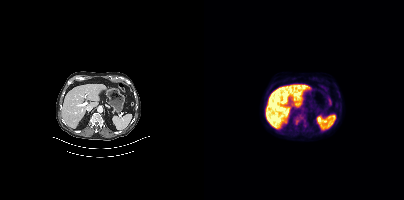
modality: PSMA PET/CT | tracer: 18F | view: axial | PET matrix: 200×200
Coordinates are pixels of the whole 404×200 image, on the PET (right) panel. PSMA-avid tumor lesion bounding box (x1, y1, x2, y2): x1=294 y1=119 x2=299 y2=125.